Paired axial CT (left) and PSMA PET (right), [18F]PSMA-1007 tracer. Acquired on Siemens Biograph mCT Flow 20. Slice 285 of 427.
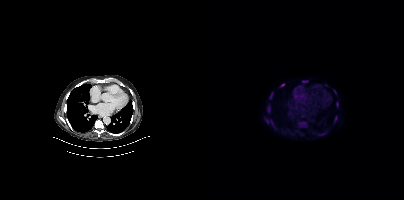
Coordinates are pixels of the whole 404×200 image, on the PET (right) panel. PSMA-avid tumor lesion bounding boxes (x0,y0,x1,y1): [267,104,270,112]; [269,93,272,99]; [302,80,308,82]; [319,133,324,135]; [280,84,284,86]; [266,119,268,123]; [270,120,273,124]; [334,90,336,94]. Small PSMA-avid foci (2 to 4 PET voxels across) near (center x, center y): (337, 103); (336, 117).